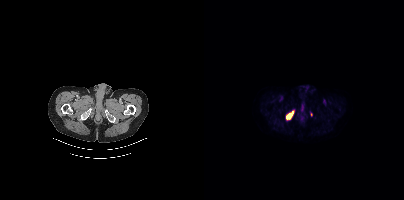
Technique: Left: CT. Right: PSMA PET, same axial level, 18F-PSMA tracer. acquired on Siemens Biograph mCT Flow 20.
Findings: Coordinates are pixels of the whole 404×200 image, on the PET (right) panel. (showing 1 of 2 foci) PSMA-avid tumor lesion bounding box (x0,y0,x1,y1): [286,110,294,118].